- Left: CT. Right: PSMA PET, same axial level, 18F-PSMA tracer
- PET matrix 200×200, 4.1 mm in-plane voxel size
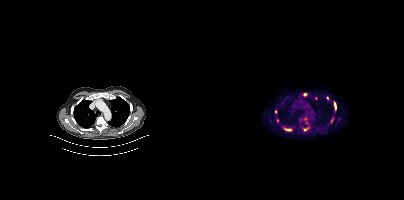
Findings: Coordinates are pixels of the whole 404×200 image, on the PET (right) panel. (showing 10 of 11 foci) PSMA-avid tumor lesion bounding boxes (x1, y1, x2, y2): x1=334 y1=101 x2=336 y2=110; x1=303 y1=127 x2=308 y2=131; x1=285 y1=129 x2=291 y2=131. Small PSMA-avid foci (2 to 4 PET voxels across) near (center x, center y): (304, 94); (275, 111); (327, 98); (305, 118); (277, 120); (331, 121); (306, 122).